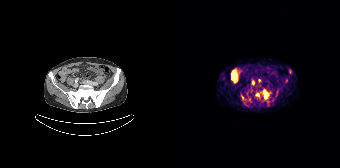
Coordinates are pixels of the whole 340×168 image, on the PET (right) panel. (showing 6 of 9 foci) PSMA-avid tumor lesion bounding boxes (x0,y0,x1,y1): [263,90,268,98]; [241,94,246,100]; [249,98,251,102]. Small PSMA-avid foci (2 to 4 PET voxels across) near (center x, center y): (257, 94); (253, 82); (286, 80).